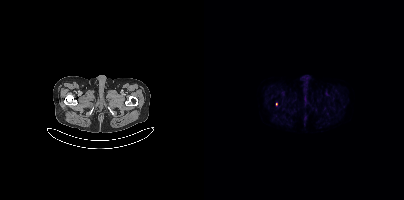
Technique: Two-panel axial: CT | PSMA PET, 18F tracer.
Findings: Coordinates are pixels of the whole 404×200 image, on the PET (right) panel. Small PSMA-avid focus (2 to 4 PET voxels across) near (center x, center y): (276, 103).